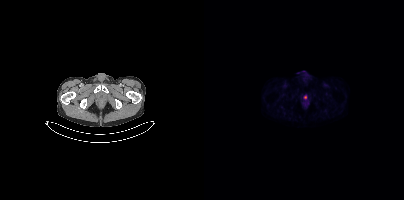
{"modality":"PSMA PET/CT","view":"axial","tracer":"18F","image_size":[404,200],"boxes_on":"pet_panel","coord_format":"x0,y0,x1,y1","psma_avid_lesions":false}